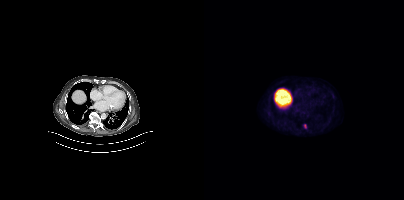
{"modality":"PSMA PET/CT","view":"axial","tracer":"18F","image_size":[404,200],"boxes_on":"pet_panel","coord_format":"x0,y0,x1,y1","lesion_bboxes":[[303,124,306,128]]}